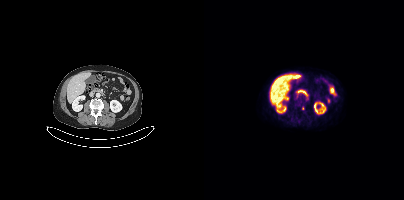
Findings: Coordinates are pixels of the whole 404×200 image, on the PET (right) panel. Small PSMA-avid focus (2 to 4 PET voxels across) near (center x, center y): (303, 107).
- Left: CT. Right: PSMA PET, same axial level, 18F tracer